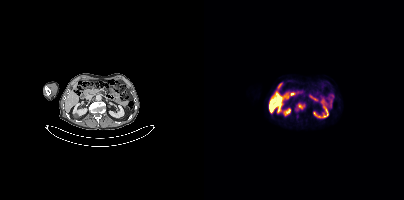
modality: PSMA PET/CT | tracer: [18F]PSMA-1007 | view: axial | PET matrix: 200×200
Coordinates are pixels of the whole 404×200 image, on the PET (right) panel. PSMA-avid tumor lesion bounding box (x0, y0)-(x1, y1): (298, 104)-(304, 108).